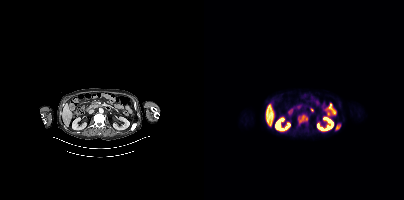
Coordinates are pixels of the whole 404×200 image, on the PET (right) panel. PSMA-avid tumor lesion bounding boxes (x0, y0)-(x1, y1): (298, 114)-(307, 124) | (335, 124)-(340, 130).
modality: PSMA PET/CT | tracer: 18F | view: axial | PET matrix: 200×200